- Left: CT. Right: PSMA PET, same axial level, [68Ga]Ga-PSMA-11 tracer
- acquired on Siemens Biograph mCT Flow 20
- slice position z = 566 mm
- PET matrix 200×200, 4.1 mm in-plane voxel size
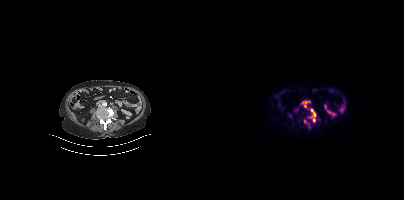
Findings: Coordinates are pixels of the whole 404×200 image, on the PET (right) panel. PSMA-avid tumor lesion bounding boxes (x1, y1, x2, y2): x1=310 y1=109 x2=316 y2=117 / x1=303 y1=103 x2=306 y2=107. Small PSMA-avid foci (2 to 4 PET voxels across) near (center x, center y): (295, 109) / (305, 121) / (314, 120) / (309, 127).